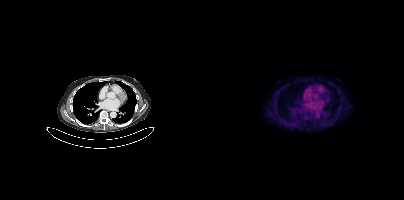
Two-panel axial: CT | PSMA PET, 18F tracer. Acquired on Siemens Biograph mCT Flow 20. PET matrix 200×200, 4.1 mm in-plane voxel size. This slice has no annotated PSMA-avid lesion.